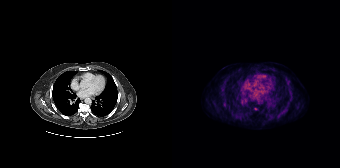
Coordinates are pixels of the whole 340×168 image, on the PET (right) panel. Small PSMA-avid focus (2 to 4 PET voxels across) near (center x, center y): (255, 108). Paired axial CT (left) and PSMA PET (right), [18F]PSMA-1007 tracer. Slice position z = -842 mm.